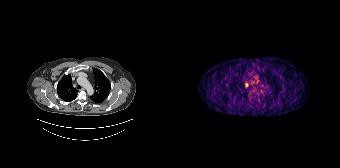
Coordinates are pixels of the whole 340×168 image, on the PET (right) panel. PSMA-avid tumor lesion bounding boxes (partial; 1 more focus not listed):
| # | x0 | y0 | x1 | y1 |
|---|---|---|---|---|
| 1 | 245 | 83 | 248 | 87 |
Small PSMA-avid focus (2 to 4 PET voxels across) near (center x, center y): (252, 82).
Paired axial CT (left) and PSMA PET (right), [68Ga]Ga-PSMA-11 tracer. Acquired on Siemens Biograph 64-4R TruePoint. Slice position z = -436 mm. PET matrix 168×168, 4.1 mm in-plane voxel size.